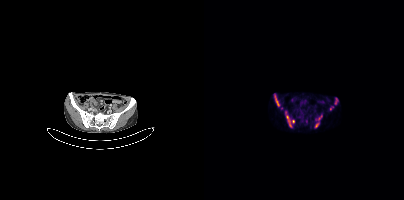
Two-panel axial: CT | PSMA PET, [68Ga]Ga-PSMA-11 tracer. Slice position z = -1029 mm. Coordinates are pixels of the whole 404×200 image, on the PET (right) panel. (showing 6 of 7 foci) PSMA-avid tumor lesion bounding boxes (x1, y1, x2, y2): x1=275 y1=95 x2=279 y2=106 / x1=286 y1=116 x2=290 y2=123 / x1=335 y1=98 x2=337 y2=104. Small PSMA-avid foci (2 to 4 PET voxels across) near (center x, center y): (321, 116) / (317, 125) / (293, 121).